Two-panel axial: CT | PSMA PET, 68Ga-PSMA tracer.
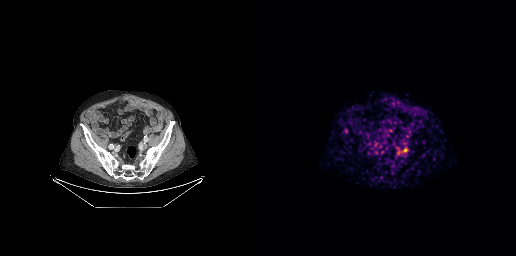
Coordinates are pixels of the whole 516×256 image, on the PET (right) panel. PSMA-avid tumor lesion bounding boxes:
| # | x0 | y0 | x1 | y1 |
|---|---|---|---|---|
| 1 | 403 | 148 | 407 | 151 |
Small PSMA-avid focus (2 to 4 PET voxels across) near (center x, center y): (398, 152).